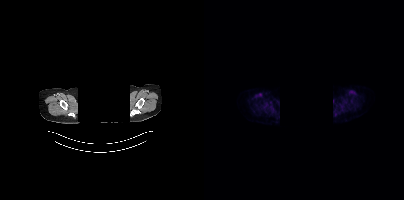
Technique: Two-panel axial: CT | PSMA PET, [18F]PSMA-1007 tracer. acquired on Siemens Biograph mCT Flow 20. slice position z = -922 mm.
Note: A rectangular block over the head has been blanked out for de-identification.
Findings: No PSMA-avid tumor lesions on this slice.